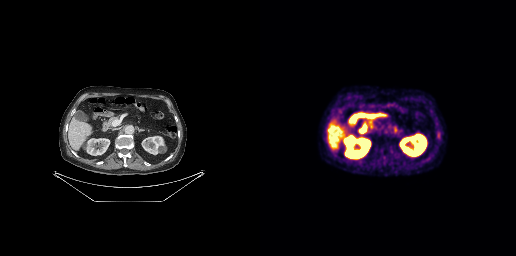
No tumor lesions annotated on this slice.
modality: PSMA PET/CT | tracer: 18F | view: axial | PET matrix: 256×256